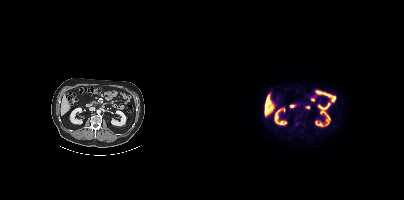
This slice has no annotated PSMA-avid lesion.